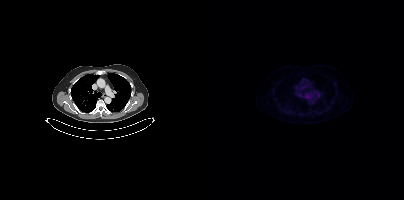
Coordinates are pixels of the whole 404×200 image, on the PET (right) panel. Small PSMA-avid focus (2 to 4 PET voxels across) near (center x, center y): (334, 83).